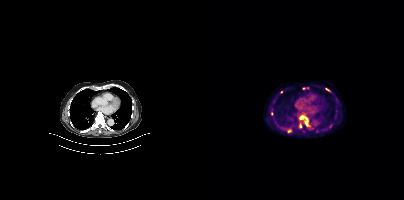
modality: PSMA PET/CT | tracer: [18F]PSMA-1007 | view: axial | PET matrix: 200×200
Coordinates are pixels of the whole 404×200 image, on the PET (right) panel. (showing 6 of 8 foci) PSMA-avid tumor lesion bounding boxes (x0,y0,x1,y1): [299,115,309,126] [299,123,301,127] [325,88,329,91]. Small PSMA-avid foci (2 to 4 PET voxels across) near (center x, center y): (271, 113) (281, 92) (330, 126).